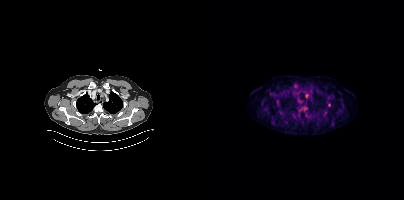
{"modality":"PSMA PET/CT","view":"axial","tracer":"[18F]PSMA-1007","image_size":[404,200],"boxes_on":"pet_panel","coord_format":"x0,y0,x1,y1","lesion_bboxes":[],"small_foci_centers":[[306,95],[277,101],[298,99],[329,104]]}